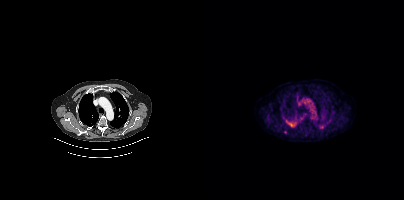
modality: PSMA PET/CT | tracer: 18F | view: axial
Coordinates are pixels of the whole 404×200 image, on the PET (right) panel. Small PSMA-avid focus (2 to 4 PET voxels across) near (center x, center y): (285, 132).